modality: PSMA PET/CT | tracer: [18F]PSMA-1007 | view: axial
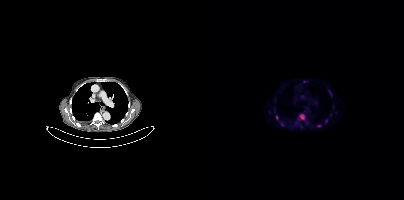
Coordinates are pixels of the whole 404×200 image, on the PET (right) panel. PSMA-avid tumor lesion bounding boxes (x0, y0)-(x1, y1): (299, 114)-(304, 119) / (329, 91)-(331, 95). Small PSMA-avid foci (2 to 4 PET voxels across) near (center x, center y): (318, 126) / (277, 117) / (326, 121) / (302, 96) / (282, 124).